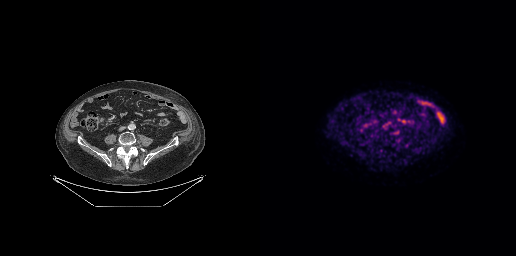
{"modality":"PSMA PET/CT","view":"axial","tracer":"[18F]PSMA-1007","image_size":[516,256],"boxes_on":"pet_panel","coord_format":"x0,y0,x1,y1","lesion_bboxes":[[394,131,398,133]]}